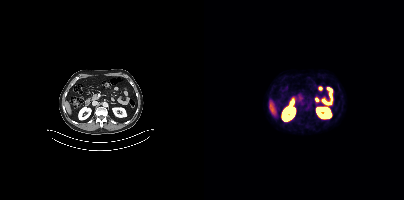
No PSMA-avid tumor lesions on this slice. Paired axial CT (left) and PSMA PET (right), 68Ga-PSMA tracer.